modality: PSMA PET/CT | tracer: 68Ga | view: axial | PET matrix: 168×168
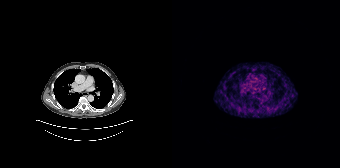
No PSMA-avid tumor lesions on this slice.